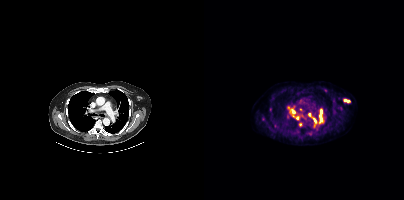
Coordinates are pixels of the whole 404×200 image, on the PET (right) panel. (showing 13 of 15 foci) PSMA-avid tumor lesion bounding boxes (x0,y0,x1,y1): [319,109,323,123]; [287,106,295,116]; [295,115,299,120]; [343,99,349,102]; [313,118,316,126]; [287,114,289,118]. Small PSMA-avid foci (2 to 4 PET voxels across) near (center x, center y): (300, 124); (309, 114); (263, 119); (275, 125); (325, 90); (270, 109); (310, 133).
modality: PSMA PET/CT | tracer: 18F-PSMA | view: axial